- Paired axial CT (left) and PSMA PET (right), 18F tracer
- acquired on Siemens Biograph mCT Flow 20
- slice 309 of 367
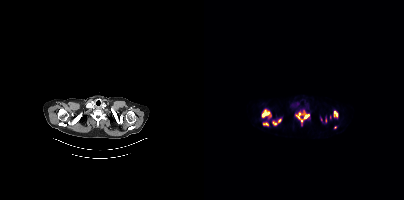
Findings: Coordinates are pixels of the whole 404×200 image, on the PET (right) panel. (showing 5 of 8 foci) PSMA-avid tumor lesion bounding boxes (x0,y0,x1,y1): [295,111,309,122], [262,110,269,117], [272,119,280,125], [334,111,337,117], [263,123,268,125].